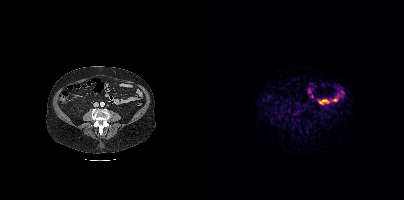
{"image_size":[404,200],"boxes_on":"pet_panel","coord_format":"x0,y0,x1,y1","psma_avid_lesions":false,"modality":"PSMA PET/CT","view":"axial","tracer":"[68Ga]Ga-PSMA-11"}